Technique: Paired axial CT (left) and PSMA PET (right), [18F]PSMA-1007 tracer. acquired on Siemens Biograph mCT Flow 20.
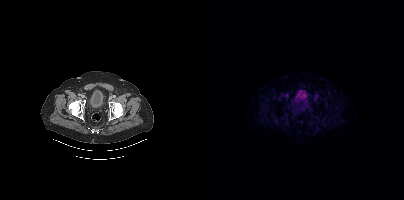
Findings: No PSMA-avid tumor lesions on this slice.